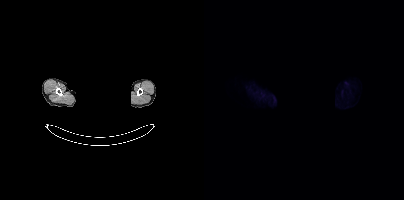
- the head region is masked for de-identification
- Paired axial CT (left) and PSMA PET (right), [18F]PSMA-1007 tracer
- acquired on Siemens Biograph mCT Flow 20
- slice 364 of 393
Findings: This slice has no annotated PSMA-avid lesion.